Left: CT. Right: PSMA PET, same axial level, 18F tracer. Acquired on Siemens Biograph mCT Flow 20. Slice 228 of 373. PET matrix 200×200, 4.1 mm in-plane voxel size.
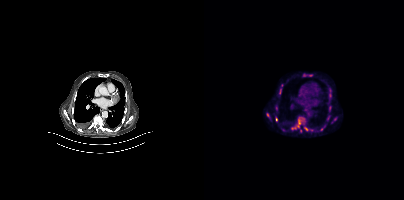
Coordinates are pixels of the whole 404×200 image, on the PET (right) panel. PSMA-avid tumor lesion bounding boxes (partial; 1 more focus not listed):
| # | x0 | y0 | x1 | y1 |
|---|---|---|---|---|
| 1 | 291 | 118 | 305 | 129 |
| 2 | 304 | 126 | 313 | 131 |
| 3 | 329 | 88 | 331 | 97 |
| 4 | 266 | 113 | 270 | 118 |
| 5 | 275 | 117 | 277 | 121 |
| 6 | 280 | 89 | 281 | 93 |
Small PSMA-avid foci (2 to 4 PET voxels across) near (center x, center y): (330, 108); (304, 75); (328, 117); (335, 119); (300, 131); (281, 85); (309, 75); (321, 129).